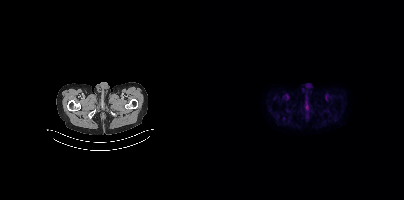
{"modality":"PSMA PET/CT","view":"axial","tracer":"18F","image_size":[404,200],"boxes_on":"pet_panel","coord_format":"x0,y0,x1,y1","psma_avid_lesions":false}